- Left: CT. Right: PSMA PET, same axial level, 18F tracer
- slice 195 of 391
- PET matrix 200×200, 4.1 mm in-plane voxel size
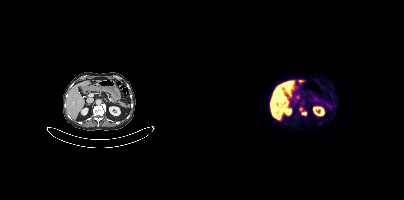
Findings: Coordinates are pixels of the whole 404×200 image, on the PET (right) panel. PSMA-avid tumor lesion bounding box (x0, y0)-(x1, y1): (301, 112)-(306, 115). Small PSMA-avid focus (2 to 4 PET voxels across) near (center x, center y): (300, 108).